- Paired axial CT (left) and PSMA PET (right), [18F]PSMA-1007 tracer
- slice 319 of 403
- PET matrix 200×200, 4.1 mm in-plane voxel size
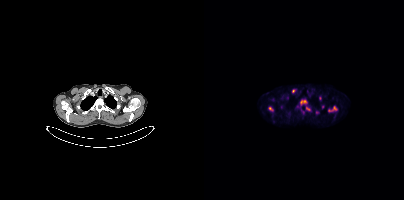
Findings: Coordinates are pixels of the whole 404×200 image, on the PET (right) panel. (showing 8 of 9 foci) PSMA-avid tumor lesion bounding boxes (x0,y0,x1,y1): [328,106,337,112], [300,99,307,105], [268,106,273,111], [306,106,310,110]. Small PSMA-avid foci (2 to 4 PET voxels across) near (center x, center y): (293, 90), (320, 97), (317, 112), (322, 107).